Technique: Left: CT. Right: PSMA PET, same axial level, 68Ga tracer. PET matrix 168×168, 4.1 mm in-plane voxel size.
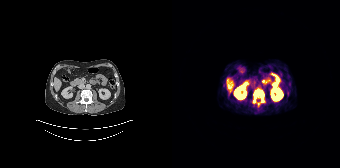
Findings: Coordinates are pixels of the whole 340×168 image, on the PET (right) panel. (showing 2 of 3 foci) PSMA-avid tumor lesion bounding box (x1, y1, x2, y2): x1=253 y1=90 x2=264 y2=102. Small PSMA-avid focus (2 to 4 PET voxels across) near (center x, center y): (229, 93).